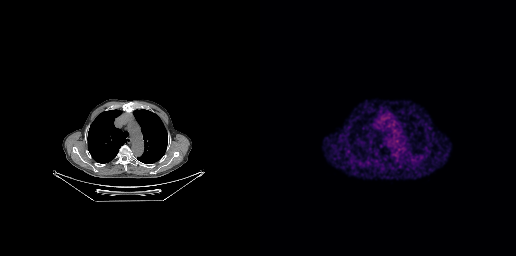
- Paired axial CT (left) and PSMA PET (right), 68Ga-PSMA tracer
- acquired on GE Discovery 690
Findings: This slice has no annotated PSMA-avid lesion.